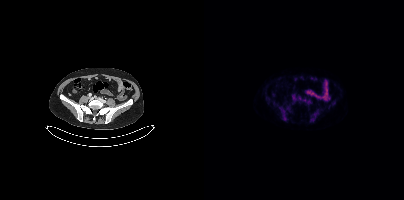
No tumor lesions annotated on this slice. Two-panel axial: CT | PSMA PET, 18F tracer. Slice position z = -1423 mm. PET matrix 200×200, 4.1 mm in-plane voxel size.